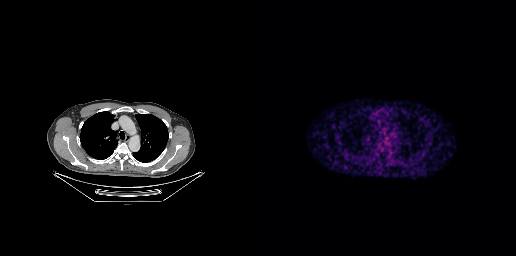
{"image_size":[516,256],"boxes_on":"pet_panel","coord_format":"x0,y0,x1,y1","psma_avid_lesions":false,"modality":"PSMA PET/CT","view":"axial","tracer":"18F-PSMA"}